Paired axial CT (left) and PSMA PET (right), [18F]PSMA-1007 tracer. Slice position z = -543 mm.
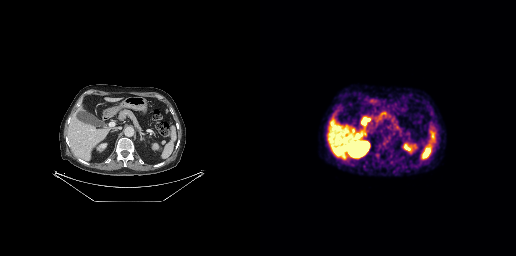
Negative for PSMA-avid disease on this slice.